Paired axial CT (left) and PSMA PET (right), 18F-PSMA tracer. Slice 51 of 387.
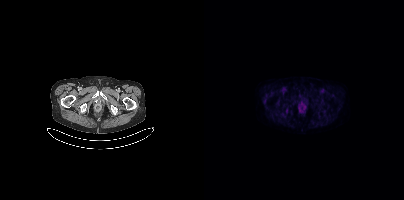
Negative for PSMA-avid disease on this slice.